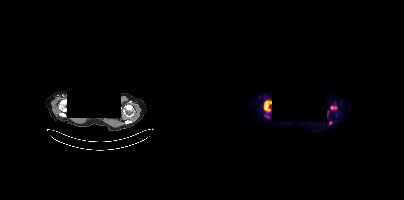
Technique: Left: CT. Right: PSMA PET, same axial level, 18F-PSMA tracer. acquired on Siemens Biograph mCT Flow 20. slice 314 of 373. PET matrix 200×200, 4.1 mm in-plane voxel size.
Note: Any black rectangle over the head is a privacy mask, not anatomy.
Findings: Coordinates are pixels of the whole 404×200 image, on the PET (right) panel. (showing 3 of 4 foci) PSMA-avid tumor lesion bounding boxes (x0,y0,x1,y1): [264,100,271,111] [330,106,336,109]. Small PSMA-avid focus (2 to 4 PET voxels across) near (center x, center y): (330, 123).